modality: PSMA PET/CT | tracer: 68Ga-PSMA | view: axial | PET matrix: 200×200 | deidentification: head region blacked out before release
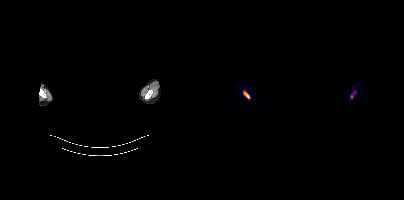
Coordinates are pixels of the whole 404×200 image, on the PET (right) panel. (showing 2 of 3 foci) PSMA-avid tumor lesion bounding boxes (x0,y0,x1,y1): [243,91,249,98]; [350,93,354,98].